modality: PSMA PET/CT | tracer: 18F | view: axial | PET matrix: 200×200
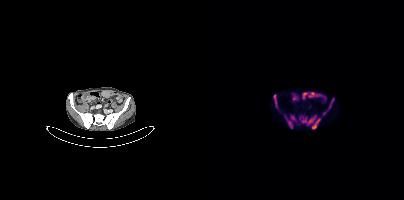
Coordinates are pixels of the whole 404×200 image, on the PET (right) panel. (showing 6 of 7 foci) PSMA-avid tumor lesion bounding boxes (x0,y0,x1,y1): [285,115,295,128] [302,116,315,124] [312,118,320,129] [327,98,334,110] [273,94,277,107]. Small PSMA-avid focus (2 to 4 PET voxels across) near (center x, center y): (324, 113).